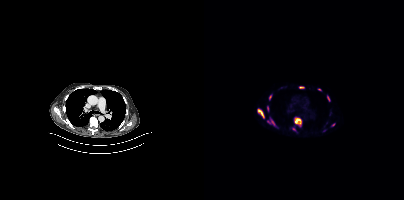
{"modality":"PSMA PET/CT","view":"axial","tracer":"18F","image_size":[404,200],"boxes_on":"pet_panel","coord_format":"x0,y0,x1,y1","partial":true,"lesion_bboxes":[[294,117,301,126],[257,108,264,117],[299,86,304,88],[269,95,271,99],[327,96,329,101],[272,121,274,125],[267,106,268,110]],"small_foci_centers":[[293,129],[319,89],[333,124]]}